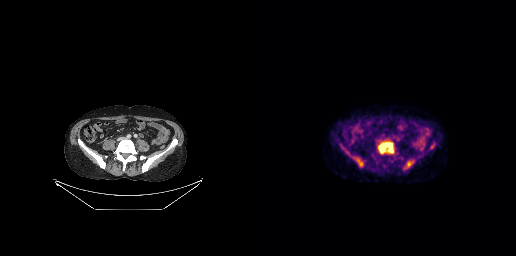
modality: PSMA PET/CT | tracer: 18F | view: axial
Coordinates are pixels of the whole 516×256 image, on the PET (right) panel. PSMA-avid tumor lesion bounding boxes (x0, y0)-(x1, y1): (379, 142)-(393, 153) | (405, 161)-(413, 168) | (357, 159)-(362, 165).